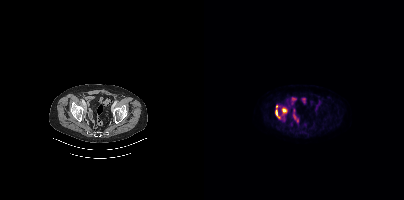
Left: CT. Right: PSMA PET, same axial level, 18F tracer. Slice 93 of 401.
Coordinates are pixels of the whole 404×200 image, on the PET (right) panel. PSMA-avid tumor lesion bounding boxes:
| # | x0 | y0 | x1 | y1 |
|---|---|---|---|---|
| 1 | 282 | 108 | 286 | 112 |
| 2 | 276 | 110 | 279 | 118 |